modality: PSMA PET/CT | tracer: 68Ga | view: axial
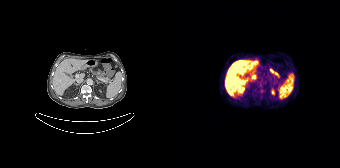
Negative for PSMA-avid disease on this slice.